modality: PSMA PET/CT | tracer: [18F]PSMA-1007 | view: axial | PET matrix: 200×200
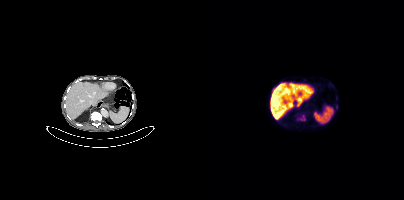
Coordinates are pixels of the whole 404×200 image, on the PET (right) panel. PSMA-avid tumor lesion bounding box (x0, y0)-(x1, y1): (300, 115)-(305, 120).